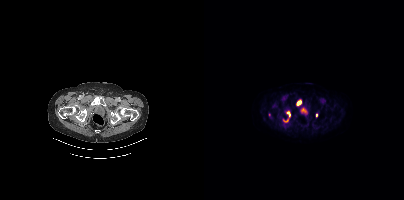
{"image_size":[404,200],"boxes_on":"pet_panel","coord_format":"x0,y0,x1,y1","partial":true,"lesion_bboxes":[[297,101,301,105]],"small_foci_centers":[[289,113],[316,115]],"modality":"PSMA PET/CT","view":"axial","tracer":"18F"}